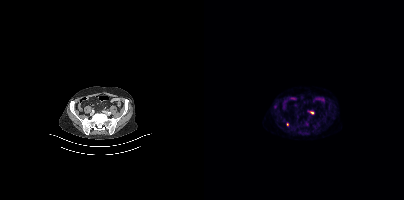
Coordinates are pixels of the whole 404×200 image, on the PET (right) panel. Small PSMA-avid foci (2 to 4 PET voxels across) near (center x, center y): (311, 112), (287, 124).